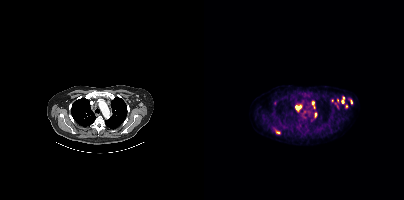
Coordinates are pixels of the whole 404×200 image, on the PET (right) panel. PSMA-avid tumor lesion bounding boxes (x0,y0,x1,y1): [296,105,301,109], [312,101,314,108], [315,113,316,117]. Small PSMA-avid foci (2 to 4 PET voxels across) near (center x, center y): (337, 105), (277, 132), (343, 101), (275, 102), (307, 94), (351, 101), (343, 97), (332, 100), (346, 106), (304, 111), (337, 100).